modality: PSMA PET/CT | tracer: 18F-PSMA | view: axial
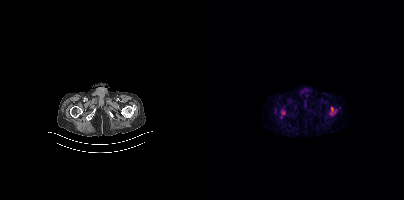
Coordinates are pixels of the whole 404×200 image, on the PET (right) panel. (showing 2 of 3 foci) PSMA-avid tumor lesion bounding boxes (x0,y0,x1,y1): [330,107,335,114]; [281,110,285,117].